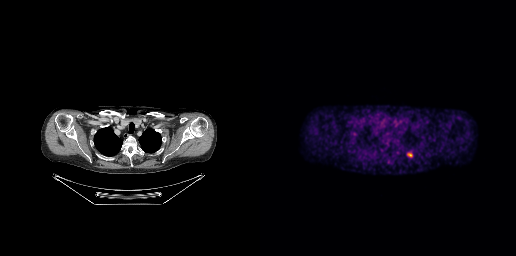
{"image_size":[516,256],"boxes_on":"pet_panel","coord_format":"x0,y0,x1,y1","lesion_bboxes":[[407,153,412,156]],"modality":"PSMA PET/CT","view":"axial","tracer":"18F"}